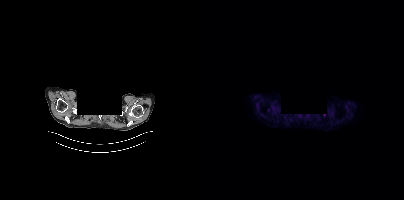
Coordinates are pixels of the whole 404×200 image, on the PET (right) panel. Small PSMA-avid focus (2 to 4 PET voxels across) near (center x, center y): (324, 115).
Facial anatomy redacted by setting a rectangular region of the head to black.